Paired axial CT (left) and PSMA PET (right), 18F-PSMA tracer. Acquired on Siemens Biograph mCT Flow 20.
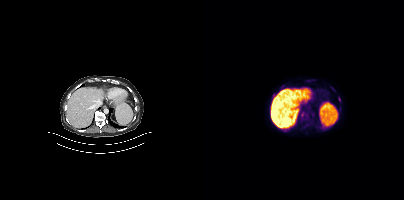
Only PSMA-avid lesion pieces thinner than 2 PET voxels on this slice (not listed).